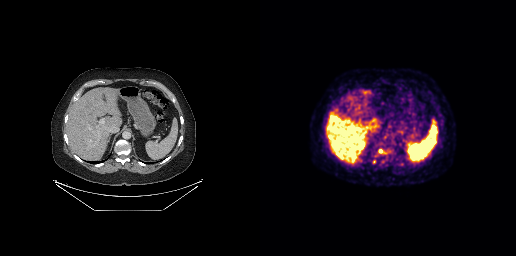
Coordinates are pixels of the whole 516×256 image, on the PET (right) panel. PSMA-avid tumor lesion bounding box (x0, y0)-(x1, y1): (378, 149)-(383, 153). Small PSMA-avid focus (2 to 4 PET voxels across) near (center x, center y): (374, 161).